Technique: Left: CT. Right: PSMA PET, same axial level, [18F]PSMA-1007 tracer. slice position z = -1451 mm.
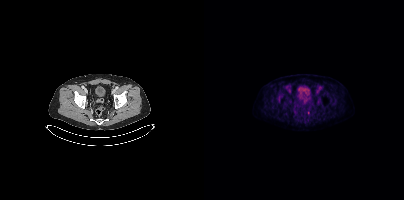
Findings: Coordinates are pixels of the whole 404×200 image, on the PET (right) panel. Small PSMA-avid focus (2 to 4 PET voxels across) near (center x, center y): (308, 112).